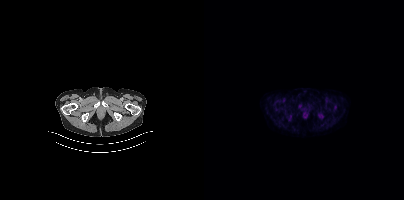
{"modality":"PSMA PET/CT","view":"axial","tracer":"[18F]PSMA-1007","image_size":[404,200],"boxes_on":"pet_panel","coord_format":"x0,y0,x1,y1","psma_avid_lesions":false}